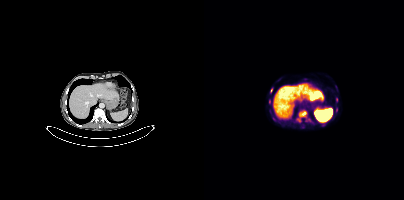
{"modality":"PSMA PET/CT","view":"axial","tracer":"[18F]PSMA-1007","image_size":[404,200],"boxes_on":"pet_panel","coord_format":"x0,y0,x1,y1","lesion_bboxes":[[299,111,306,117],[270,88,272,92]],"small_foci_centers":[[299,120],[336,99],[336,109]]}